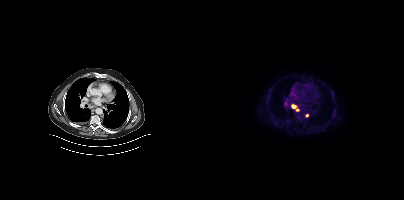
{"modality":"PSMA PET/CT","view":"axial","tracer":"18F-PSMA","image_size":[404,200],"boxes_on":"pet_panel","coord_format":"x0,y0,x1,y1","lesion_bboxes":[[292,104,298,110]],"small_foci_centers":[[307,115]]}